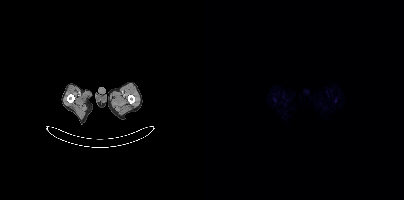
Findings: Negative for PSMA-avid disease on this slice.
- Paired axial CT (left) and PSMA PET (right), 18F-PSMA tracer
- acquired on Siemens Biograph mCT Flow 20
- slice 9 of 354
- PET matrix 200×200, 4.1 mm in-plane voxel size